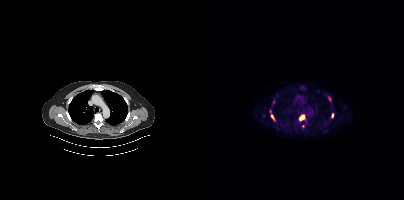
Left: CT. Right: PSMA PET, same axial level, [18F]PSMA-1007 tracer. Slice 329 of 444. PET matrix 200×200, 4.1 mm in-plane voxel size.
Coordinates are pixels of the whole 404×200 image, on the PET (right) panel. PSMA-avid tumor lesion bounding boxes (partial; 1 more focus not listed):
| # | x0 | y0 | x1 | y1 |
|---|---|---|---|---|
| 1 | 299 | 114 | 304 | 120 |
| 2 | 331 | 113 | 333 | 117 |
| 3 | 271 | 115 | 274 | 119 |
Small PSMA-avid focus (2 to 4 PET voxels across) near (center x, center y): (329, 98).